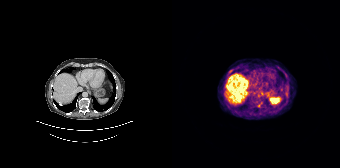
- Left: CT. Right: PSMA PET, same axial level, [68Ga]Ga-PSMA-11 tracer
- slice position z = -1014 mm
Findings: Coordinates are pixels of the whole 340×168 image, on the PET (right) panel. PSMA-avid tumor lesion bounding box (x1, y1, x2, y2): x1=258 y1=102 x2=261 y2=106. Small PSMA-avid focus (2 to 4 PET voxels across) near (center x, center y): (278, 67).